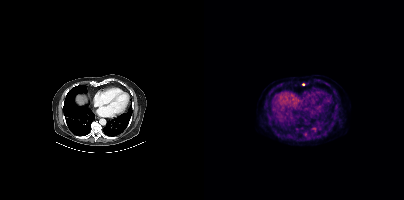
Coordinates are pixels of the whole 404×200 image, on the PET (right) panel. Small PSMA-avid foci (2 to 4 PET voxels across) near (center x, center y): (313, 128) / (303, 84). Two-panel axial: CT | PSMA PET, 18F-PSMA tracer. Slice 291 of 448.